modality: PSMA PET/CT | tracer: 18F | view: axial
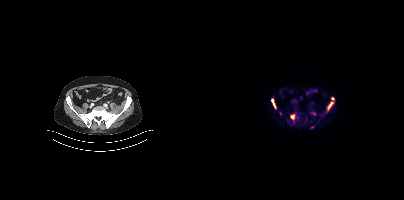
Coordinates are pixels of the whole 404×200 image, on the PET (right) panel. PSMA-avid tumor lesion bounding boxes (x0, y0)-(x1, y1): (327, 97)-(334, 110); (271, 98)-(276, 109); (290, 113)-(295, 119); (311, 112)-(315, 115). Small PSMA-avid foci (2 to 4 PET voxels across) near (center x, center y): (312, 127); (280, 113); (297, 117).